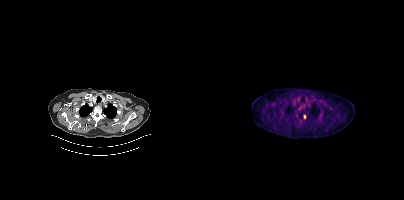
Coordinates are pixels of the whole 404×200 image, on the PET (right) panel. Small PSMA-avid focus (2 to 4 PET voxels across) near (center x, center y): (304, 116).